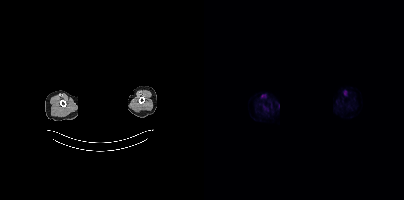
Findings: No tumor lesions annotated on this slice.
Technique: Left: CT. Right: PSMA PET, same axial level, 18F tracer. acquired on Siemens Biograph mCT Flow 20. slice 366 of 393. PET matrix 200×200, 4.1 mm in-plane voxel size.
Note: Privacy masking over the head, with the pixels inside a rectangle set to black.